Left: CT. Right: PSMA PET, same axial level, 18F tracer.
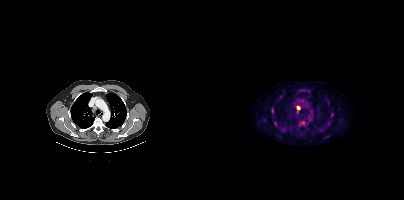
Coordinates are pixels of the whole 404×200 image, on the PET (right) panel. PSMA-avid tumor lesion bounding boxes:
| # | x0 | y0 | x1 | y1 |
|---|---|---|---|---|
| 1 | 296 | 106 | 300 | 110 |
Small PSMA-avid foci (2 to 4 PET voxels across) near (center x, center y): (303, 122); (272, 109).